- Left: CT. Right: PSMA PET, same axial level, 18F tracer
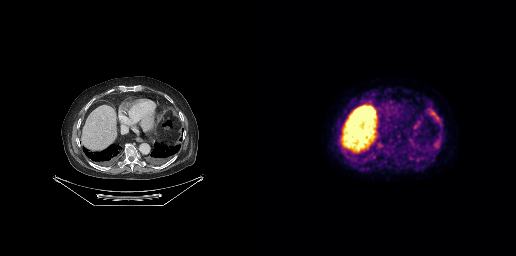
Findings: Coordinates are pixels of the whole 516×256 image, on the PET (right) panel. PSMA-avid tumor lesion bounding boxes (x1, y1, x2, y2): x1=429 y1=109 x2=441 y2=124; x1=429 y1=141 x2=439 y2=151; x1=409 y1=138 x2=414 y2=145; x1=416 y1=119 x2=421 y2=123; x1=377 y1=143 x2=382 y2=147. Small PSMA-avid foci (2 to 4 PET voxels across) near (center x, center y): (410, 158); (430, 153).